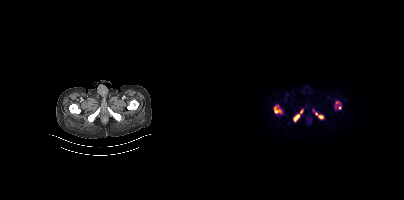
{"modality":"PSMA PET/CT","view":"axial","tracer":"68Ga-PSMA","image_size":[404,200],"boxes_on":"pet_panel","coord_format":"x0,y0,x1,y1","psma_avid_lesions":false}